Left: CT. Right: PSMA PET, same axial level, 68Ga tracer.
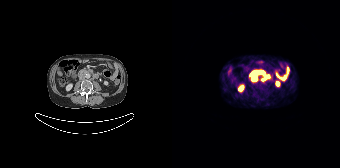
Coordinates are pixels of the whole 340×168 image, on the PET (right) panel. PSMA-avid tumor lesion bounding boxes (partial; 1 more focus not listed):
| # | x0 | y0 | x1 | y1 |
|---|---|---|---|---|
| 1 | 252 | 71 | 259 | 80 |
| 2 | 264 | 75 | 269 | 79 |